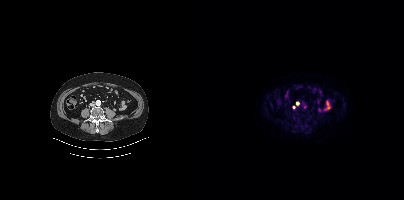
Coordinates are pixels of the whole 404×200 image, on the PET (right) panel. (showing 2 of 3 foci) Small PSMA-avid foci (2 to 4 PET voxels across) near (center x, center y): (297, 103) / (293, 106).